Paired axial CT (left) and PSMA PET (right), 68Ga tracer. Acquired on GE Discovery 690. PET matrix 256×256, 2.7 mm in-plane voxel size.
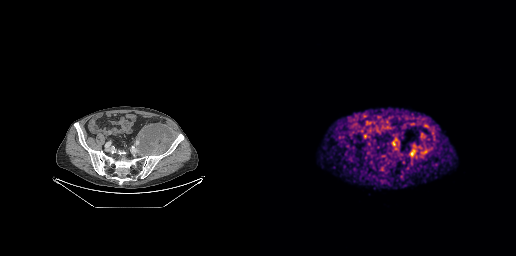
Coordinates are pixels of the whole 516×256 image, on the PET (right) panel. PSMA-avid tumor lesion bounding box (x1, y1, x2, y2): x1=409 y1=148 x2=415 y2=157.